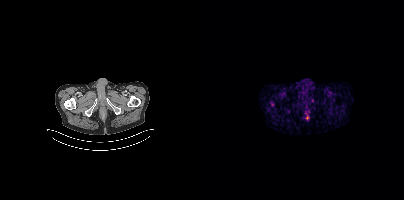
Negative for PSMA-avid disease on this slice.